Any black rectangle over the head is a privacy mask, not anatomy. Left: CT. Right: PSMA PET, same axial level, 18F-PSMA tracer. Acquired on GE Discovery 690. Slice 254 of 263.
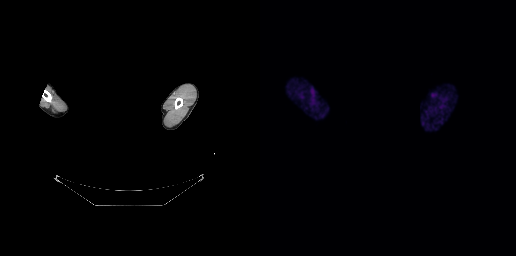
No PSMA-avid tumor lesions on this slice.